Technique: Left: CT. Right: PSMA PET, same axial level, [18F]PSMA-1007 tracer.
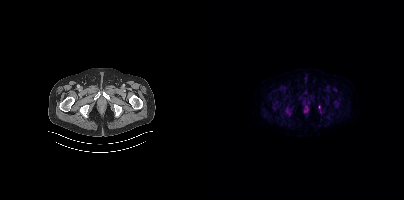
Findings: Only PSMA-avid lesion pieces thinner than 2 PET voxels on this slice (not listed).